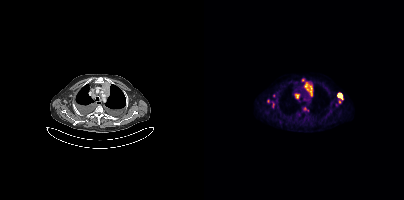
Coordinates are pixels of the whole 404×200 image, on the PET (right) panel. PSMA-avid tumor lesion bounding boxes (x0,y0,x1,y1): [304,82,312,96] [337,93,343,100] [295,94,299,98] [272,101,274,106]. Small PSMA-avid foci (2 to 4 PET voxels across) near (center x, center y): (268, 100) (339, 101) (273, 95) (302, 79) (304, 108).